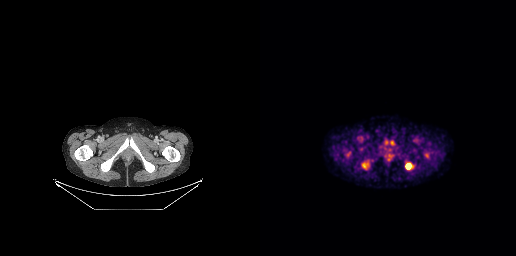
{"modality":"PSMA PET/CT","view":"axial","tracer":"[18F]PSMA-1007","image_size":[516,256],"boxes_on":"pet_panel","coord_format":"x0,y0,x1,y1","partial":true,"lesion_bboxes":[[362,163,368,169],[406,164,410,169]],"small_foci_centers":[[389,150],[391,140]]}